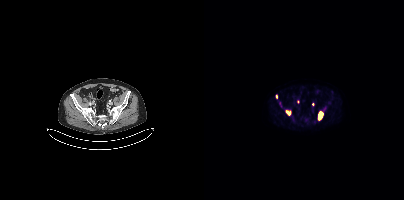
Technique: Left: CT. Right: PSMA PET, same axial level, 18F-PSMA tracer. slice 91 of 403. PET matrix 200×200, 4.1 mm in-plane voxel size.
Findings: Coordinates are pixels of the whole 404×200 image, on the PET (right) panel. (showing 4 of 5 foci) PSMA-avid tumor lesion bounding box (x1, y1, x2, y2): x1=318 y1=112 x2=323 y2=120. Small PSMA-avid foci (2 to 4 PET voxels across) near (center x, center y): (324, 108) / (276, 96) / (279, 103).